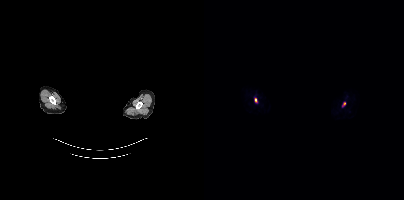
deidentification: privacy mask over head | modality: PSMA PET/CT | tracer: 18F-PSMA | view: axial | PET matrix: 200×200
Coordinates are pixels of the whole 404×200 image, on the PET (right) panel. Small PSMA-avid foci (2 to 4 PET voxels across) near (center x, center y): (255, 99) / (344, 103).